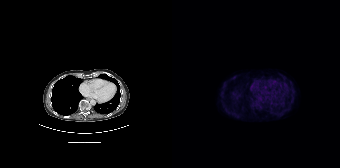
{"image_size":[340,168],"boxes_on":"pet_panel","coord_format":"x0,y0,x1,y1","psma_avid_lesions":false,"modality":"PSMA PET/CT","view":"axial","tracer":"[18F]PSMA-1007"}